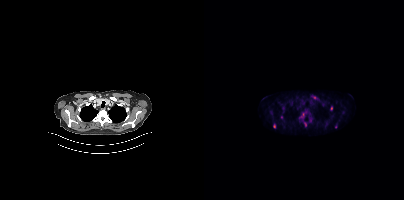
- Two-panel axial: CT | PSMA PET, [18F]PSMA-1007 tracer
- slice position z = -982 mm
- PET matrix 200×200, 4.1 mm in-plane voxel size
Findings: Coordinates are pixels of the whole 404×200 image, on the PET (right) panel. (showing 5 of 7 foci) PSMA-avid tumor lesion bounding box (x0,y0,x1,y1): [330,106,332,110]. Small PSMA-avid foci (2 to 4 PET voxels across) near (center x, center y): (274, 125); (314, 97); (305, 124); (335, 126).